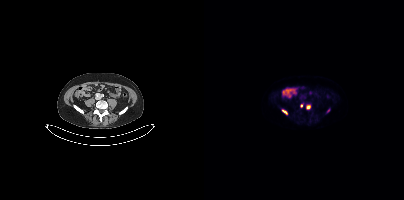
Coordinates are pixels of the whole 404×200 image, on the PET (right) panel. PSMA-avid tumor lesion bounding box (x0, y0)-(x1, y1): (282, 110)-(287, 114). Small PSMA-avid foci (2 to 4 PET voxels across) near (center x, center y): (308, 107) / (328, 110) / (301, 105).